Two-panel axial: CT | PSMA PET, 18F-PSMA tracer.
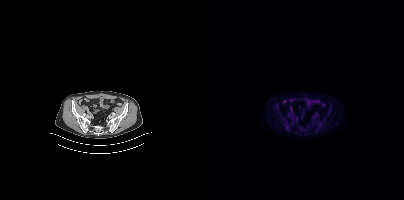
Negative for PSMA-avid disease on this slice.